Privacy masking over the head, with the pixels inside a rectangle set to black. Left: CT. Right: PSMA PET, same axial level, [18F]PSMA-1007 tracer. Acquired on GE Discovery 690.
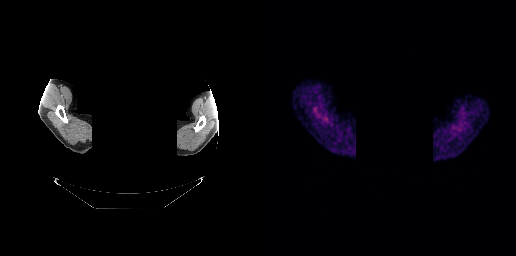
No PSMA-avid tumor lesions on this slice.